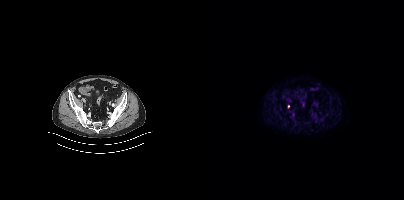
Technique: Two-panel axial: CT | PSMA PET, [18F]PSMA-1007 tracer. PET matrix 200×200, 4.1 mm in-plane voxel size.
Findings: Coordinates are pixels of the whole 404×200 image, on the PET (right) panel. Small PSMA-avid focus (2 to 4 PET voxels across) near (center x, center y): (288, 106).